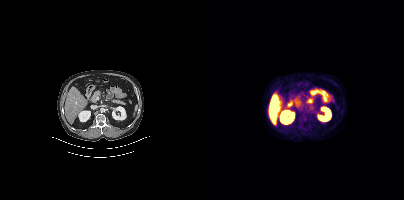
{"modality":"PSMA PET/CT","view":"axial","tracer":"18F-PSMA","image_size":[404,200],"boxes_on":"pet_panel","coord_format":"x0,y0,x1,y1","psma_avid_lesions":false}